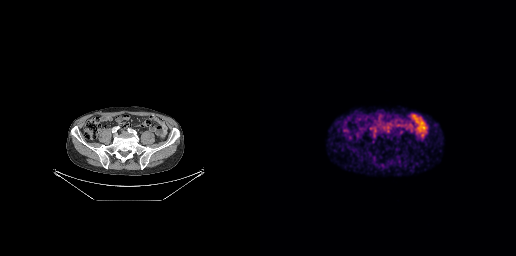
Findings: Negative for PSMA-avid disease on this slice.
- Two-panel axial: CT | PSMA PET, [68Ga]Ga-PSMA-11 tracer
- acquired on GE Discovery 690
- slice 82 of 263
- PET matrix 256×256, 2.7 mm in-plane voxel size